Face de-identified by blanking a block of the head. Paired axial CT (left) and PSMA PET (right), [18F]PSMA-1007 tracer. Acquired on Siemens Biograph mCT Flow 20.
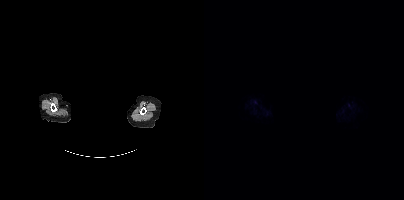
No tumor lesions annotated on this slice.